Paired axial CT (left) and PSMA PET (right), 18F-PSMA tracer. Slice position z = -258 mm. PET matrix 200×200, 4.1 mm in-plane voxel size.
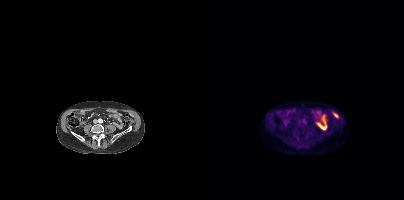
Negative for PSMA-avid disease on this slice.